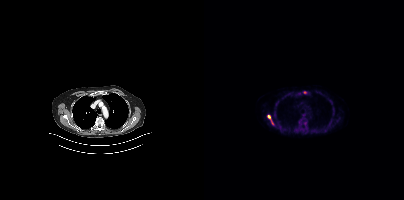
Two-panel axial: CT | PSMA PET, 18F tracer. Slice position z = -1061 mm. PET matrix 200×200, 4.1 mm in-plane voxel size. Coordinates are pixels of the whole 404×200 image, on the PET (right) panel. PSMA-avid tumor lesion bounding box (x0,y0,x1,y1): [268,115,274,125]. Small PSMA-avid foci (2 to 4 PET voxels across) near (center x, center y): (304, 92) (305, 123).